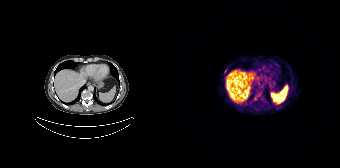
- Two-panel axial: CT | PSMA PET, 68Ga tracer
- acquired on Siemens Biograph 64-4R TruePoint
Findings: Only PSMA-avid lesion pieces thinner than 2 PET voxels on this slice (not listed).